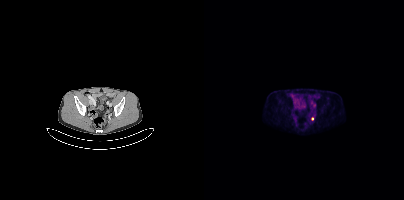
Coordinates are pixels of the whole 404×200 image, on the PET (right) panel. (showing 1 of 2 foci) Small PSMA-avid focus (2 to 4 PET voxels across) near (center x, center y): (312, 118).